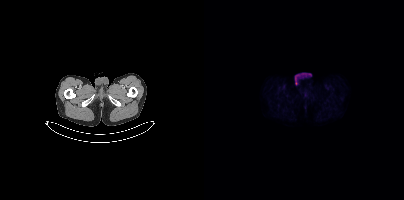
- Two-panel axial: CT | PSMA PET, 18F tracer
- acquired on Siemens Biograph mCT Flow 20
- slice 29 of 448
- PET matrix 200×200, 4.1 mm in-plane voxel size
Findings: No tumor lesions annotated on this slice.